- Left: CT. Right: PSMA PET, same axial level, [18F]PSMA-1007 tracer
- acquired on GE Discovery 690
- slice 76 of 263
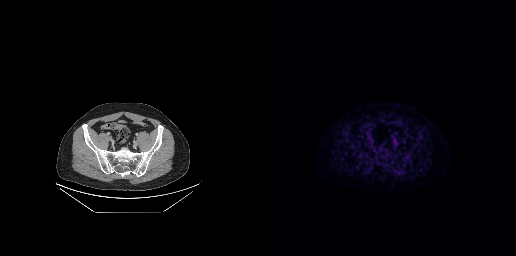
Findings: Coordinates are pixels of the whole 516×256 image, on the PET (right) panel. Small PSMA-avid focus (2 to 4 PET voxels across) near (center x, center y): (399, 172).